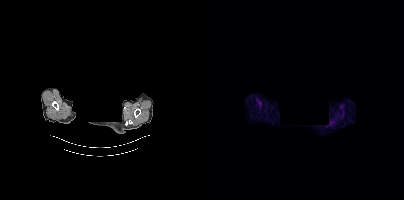
This slice has no annotated PSMA-avid lesion.
deidentification: head region blacked out before release | modality: PSMA PET/CT | tracer: 18F-PSMA | view: axial | PET matrix: 200×200